modality: PSMA PET/CT | tracer: 18F | view: axial
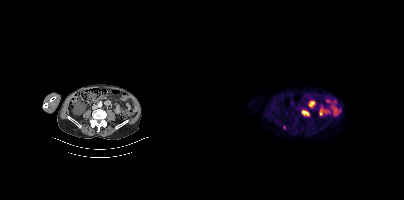
Coordinates are pixels of the whole 404×200 image, on the PET (right) panel. (showing 2 of 3 foci) PSMA-avid tumor lesion bounding box (x1, y1, x2, y2): x1=301 y1=110 x2=309 y2=116. Small PSMA-avid focus (2 to 4 PET voxels across) near (center x, center y): (275, 119).